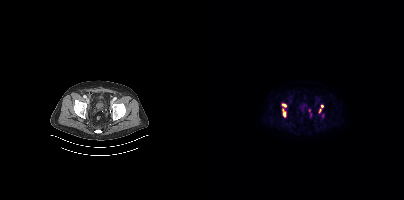
Coordinates are pixels of the whole 404×200 image, on the PET (right) panel. PSMA-avid tumor lesion bounding boxes (x0,y0,x1,y1): [282,109,285,116], [282,104,286,106]. Small PSMA-avid foci (2 to 4 PET voxels across) near (center x, center y): (322, 106), (320, 110).